Paired axial CT (left) and PSMA PET (right), [68Ga]Ga-PSMA-11 tracer. Slice 85 of 263.
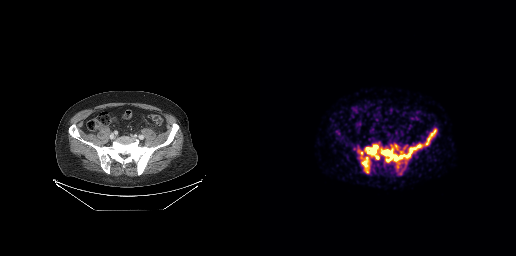
Coordinates are pixels of the whole 516×256 image, on the PET (right) panel. (showing 6 of 8 foci) PSMA-avid tumor lesion bounding boxes (x1, y1, x2, y2): x1=380 y1=146 x2=418 y2=162 / x1=365 y1=144 x2=379 y2=159 / x1=362 y1=157 x2=368 y2=172 / x1=425 y1=129 x2=436 y2=145 / x1=395 y1=145 x2=397 y2=149. Small PSMA-avid focus (2 to 4 PET voxels across) near (center x, center y): (361, 153).